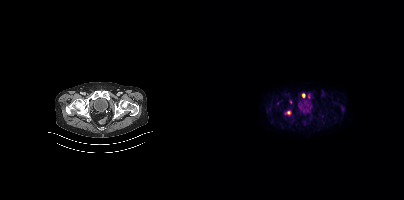
Left: CT. Right: PSMA PET, same axial level, 18F-PSMA tracer. Slice position z = -1442 mm. Coordinates are pixels of the whole 404×200 image, on the PET (right) panel. (showing 3 of 4 foci) PSMA-avid tumor lesion bounding boxes (x0,y0,x1,y1): [286,110,290,114], [308,94,310,98]. Small PSMA-avid focus (2 to 4 PET voxels across) near (center x, center y): (303, 95).